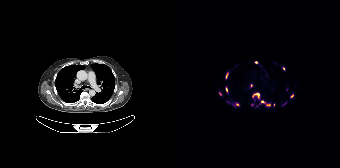
Two-panel axial: CT | PSMA PET, 18F tracer.
Coordinates are pixels of the whole 340×168 image, on the PET (right) panel. PSMA-avid tumor lesion bounding boxes (partial; 3 more foci not listed):
| # | x0 | y0 | x1 | y1 |
|---|---|---|---|---|
| 1 | 252 | 92 | 260 | 99 |
| 2 | 259 | 100 | 270 | 106 |
| 3 | 225 | 86 | 228 | 93 |
| 4 | 225 | 72 | 228 | 78 |
| 5 | 232 | 103 | 239 | 106 |
| 6 | 290 | 94 | 293 | 98 |
| 7 | 282 | 102 | 286 | 105 |
Small PSMA-avid foci (2 to 4 PET voxels across) near (center x, center y): (283, 68); (220, 93); (251, 85); (256, 62); (252, 104); (273, 104).